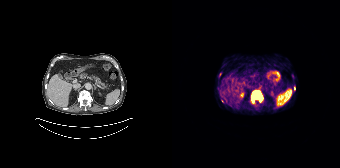
Paired axial CT (left) and PSMA PET (right), 68Ga-PSMA tracer.
Coordinates are pixels of the whole 340×168 image, on the PET (right) panel. PSMA-avid tumor lesion bounding boxes:
| # | x0 | y0 | x1 | y1 |
|---|---|---|---|---|
| 1 | 252 | 91 | 261 | 101 |
Small PSMA-avid foci (2 to 4 PET voxels across) near (center x, center y): (294, 88); (222, 101).